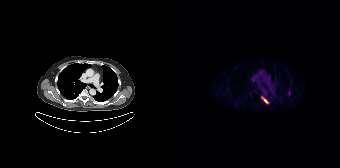
{"image_size":[340,168],"boxes_on":"pet_panel","coord_format":"x0,y0,x1,y1","lesion_bboxes":[[261,97,267,103],[288,90,290,95]],"modality":"PSMA PET/CT","view":"axial","tracer":"[18F]PSMA-1007"}